A rectangular region was set to black for de-identification.
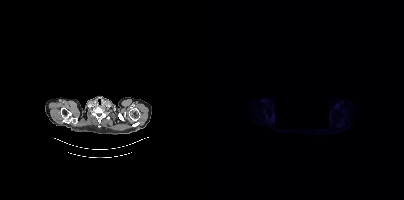
Negative for PSMA-avid disease on this slice.